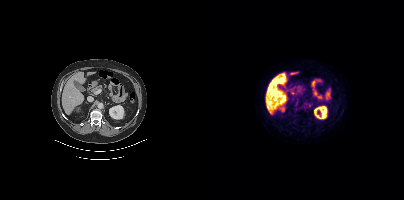
{"modality":"PSMA PET/CT","view":"axial","tracer":"18F-PSMA","image_size":[404,200],"boxes_on":"pet_panel","coord_format":"x0,y0,x1,y1","partial":true,"lesion_bboxes":[],"small_foci_centers":[[296,103],[309,105]]}